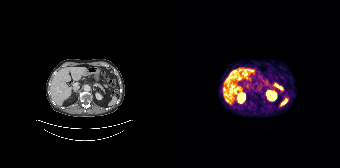
No tumor lesions annotated on this slice. Left: CT. Right: PSMA PET, same axial level, 68Ga tracer.